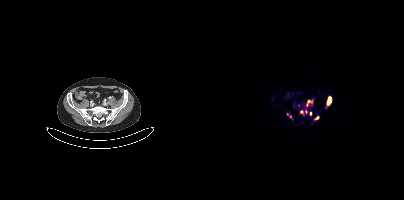
{"modality":"PSMA PET/CT","view":"axial","tracer":"68Ga-PSMA","image_size":[404,200],"boxes_on":"pet_panel","coord_format":"x0,y0,x1,y1","partial":true,"lesion_bboxes":[[306,100,312,106],[327,97,331,104],[287,113,292,118],[314,116,319,119]],"small_foci_centers":[[301,111],[298,104],[310,113]]}